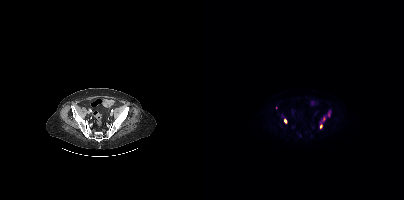
Coordinates are pixels of the whole 404×200 image, on the PET (right) panel. PSMA-avid tumor lesion bounding boxes (x0,y0,x1,y1): [320,117,325,128]; [284,119,286,123]; [328,112,329,116].